Left: CT. Right: PSMA PET, same axial level, 18F-PSMA tracer. PET matrix 200×200, 4.1 mm in-plane voxel size.
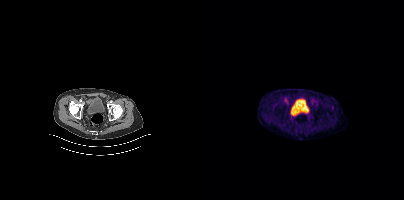
No PSMA-avid tumor lesions on this slice.